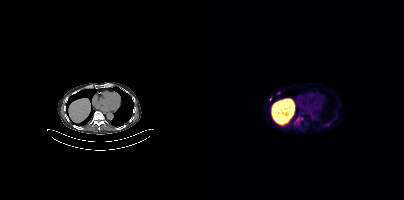
Coordinates are pixels of the whole 404×200 image, on the PET (right) panel. (showing 4 of 5 foci) Small PSMA-avid foci (2 to 4 PET voxels across) near (center x, center y): (295, 123) / (278, 93) / (298, 119) / (270, 99). Left: CT. Right: PSMA PET, same axial level, 18F-PSMA tracer. Slice 236 of 385. PET matrix 200×200, 4.1 mm in-plane voxel size.